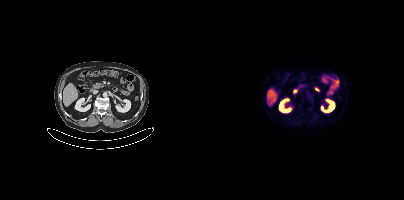
{"modality":"PSMA PET/CT","view":"axial","tracer":"18F-PSMA","image_size":[404,200],"boxes_on":"pet_panel","coord_format":"x0,y0,x1,y1","psma_avid_lesions":false}